- Paired axial CT (left) and PSMA PET (right), 18F-PSMA tracer
- PET matrix 200×200, 4.1 mm in-plane voxel size
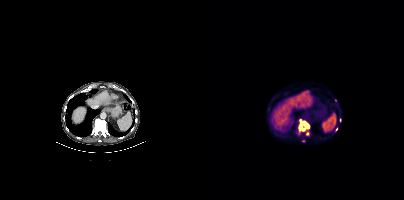
Findings: Coordinates are pixels of the whole 404×200 image, on the PET (right) panel. (showing 5 of 7 foci) PSMA-avid tumor lesion bounding box (x0,y0,x1,y1): [298,119,309,134]. Small PSMA-avid foci (2 to 4 PET voxels across) near (center x, center y): (307, 133), (336, 129), (335, 100), (268, 108).